- Two-panel axial: CT | PSMA PET, 18F tracer
- acquired on Siemens Biograph mCT Flow 20
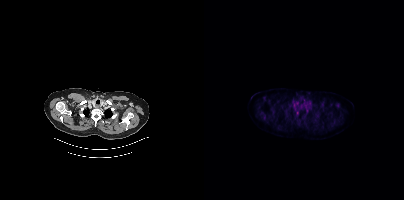
Findings: Coordinates are pixels of the whole 404×200 image, on the PET (right) panel. Small PSMA-avid focus (2 to 4 PET voxels across) near (center x, center y): (297, 112).